Technique: Two-panel axial: CT | PSMA PET, 18F tracer. acquired on Siemens Biograph mCT Flow 20.
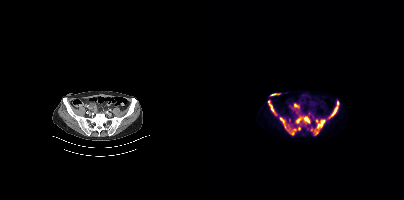
Findings: Coordinates are pixels of the whole 404×200 image, on the PET (right) panel. (showing 8 of 9 foci) PSMA-avid tumor lesion bounding boxes (x1, y1, x2, y2): x1=279 y1=116 x2=295 y2=134 | x1=296 y1=116 x2=310 y2=123 | x1=268 y1=102 x2=277 y2=115 | x1=329 y1=101 x2=338 y2=118 | x1=317 y1=120 x2=325 y2=128. Small PSMA-avid foci (2 to 4 PET voxels across) near (center x, center y): (316, 120) | (311, 129) | (299, 128).